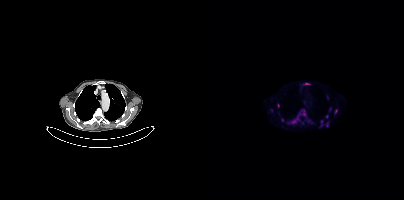
Left: CT. Right: PSMA PET, same axial level, 18F tracer. Acquired on Siemens Biograph mCT Flow 20. Coordinates are pixels of the whole 404×200 image, on the PET (right) panel. (showing 9 of 12 foci) PSMA-avid tumor lesion bounding box (x0,y0,x1,y1): [305,83,309,84]. Small PSMA-avid foci (2 to 4 PET voxels across) near (center x, center y): (293, 121) (327, 124) (336, 111) (304, 114) (278, 105) (326, 116) (321, 121) (282, 119).